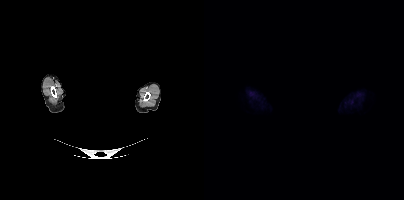
Technique: Left: CT. Right: PSMA PET, same axial level, 18F tracer. slice 401 of 429. PET matrix 200×200, 4.1 mm in-plane voxel size.
Note: An anonymization step blacked out a rectangle over the head in this scan.
Findings: No PSMA-avid tumor lesions on this slice.